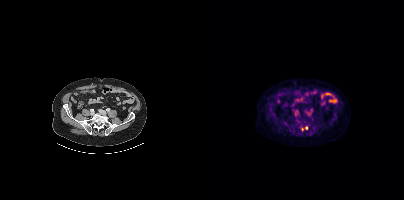
{"image_size":[404,200],"boxes_on":"pet_panel","coord_format":"x0,y0,x1,y1","lesion_bboxes":[],"small_foci_centers":[[306,127],[302,129]],"modality":"PSMA PET/CT","view":"axial","tracer":"18F"}